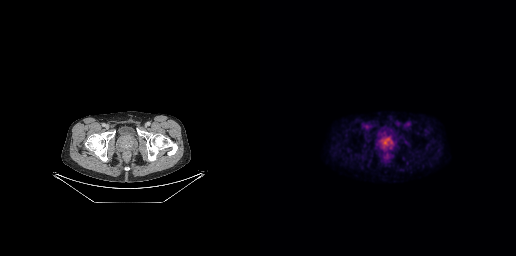
{"image_size":[516,256],"boxes_on":"pet_panel","coord_format":"x0,y0,x1,y1","lesion_bboxes":[[377,134,394,151]],"modality":"PSMA PET/CT","view":"axial","tracer":"[18F]PSMA-1007"}